- Paired axial CT (left) and PSMA PET (right), 18F-PSMA tracer
- PET matrix 200×200, 4.1 mm in-plane voxel size
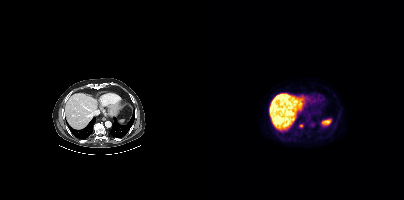
Findings: Coordinates are pixels of the whole 404×200 image, on the PET (right) panel. Small PSMA-avid focus (2 to 4 PET voxels across) near (center x, center y): (301, 125).